Left: CT. Right: PSMA PET, same axial level, [18F]PSMA-1007 tracer. Slice position z = -1718 mm. PET matrix 200×200, 4.1 mm in-plane voxel size.
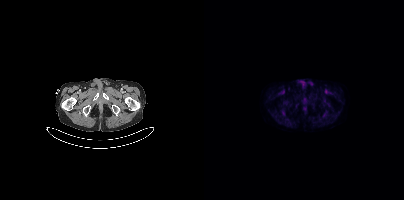
This slice has no annotated PSMA-avid lesion.